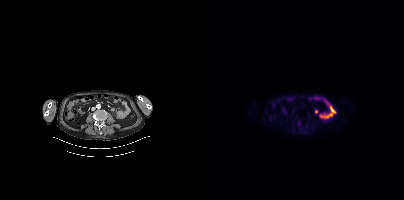
{"modality":"PSMA PET/CT","view":"axial","tracer":"18F-PSMA","image_size":[404,200],"boxes_on":"pet_panel","coord_format":"x0,y0,x1,y1","partial":true,"lesion_bboxes":[]}